Technique: Paired axial CT (left) and PSMA PET (right), 18F tracer. acquired on Siemens Biograph mCT Flow 20. PET matrix 200×200, 4.1 mm in-plane voxel size.
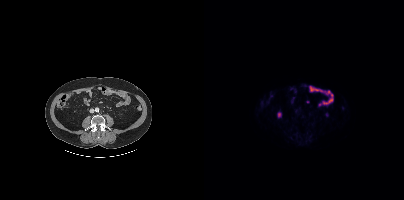
Findings: No PSMA-avid tumor lesions on this slice.